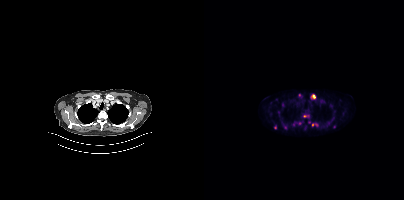
{"image_size":[404,200],"boxes_on":"pet_panel","coord_format":"x0,y0,x1,y1","lesion_bboxes":[[312,94,315,98],[295,122,300,123]],"small_foci_centers":[[304,116],[299,95],[275,127],[312,124],[285,127],[316,124]],"modality":"PSMA PET/CT","view":"axial","tracer":"18F"}